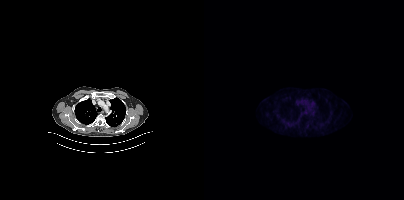
Technique: Two-panel axial: CT | PSMA PET, 18F-PSMA tracer. slice position z = -1088 mm.
Findings: This slice has no annotated PSMA-avid lesion.